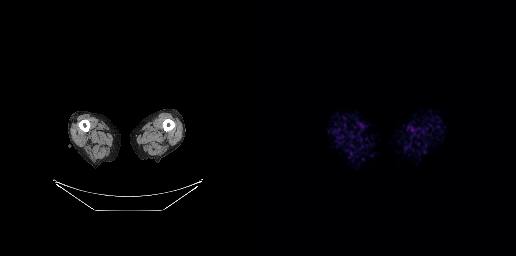
No tumor lesions annotated on this slice.